Paired axial CT (left) and PSMA PET (right), 18F-PSMA tracer. Acquired on Siemens Biograph mCT Flow 20. Slice 305 of 411. PET matrix 200×200, 4.1 mm in-plane voxel size.
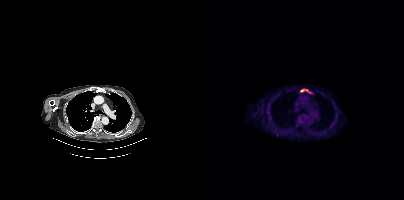
Coordinates are pixels of the whole 404×200 image, on the PET (right) panel. PSMA-avid tumor lesion bounding box (x0, y0)-(x1, y1): (300, 89)-(311, 93).